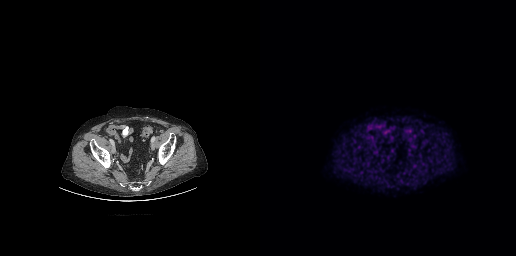
{"modality":"PSMA PET/CT","view":"axial","tracer":"18F","image_size":[516,256],"boxes_on":"pet_panel","coord_format":"x0,y0,x1,y1","psma_avid_lesions":false}